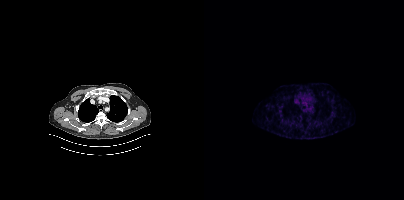
{"modality":"PSMA PET/CT","view":"axial","tracer":"68Ga-PSMA","image_size":[404,200],"boxes_on":"pet_panel","coord_format":"x0,y0,x1,y1","psma_avid_lesions":false}